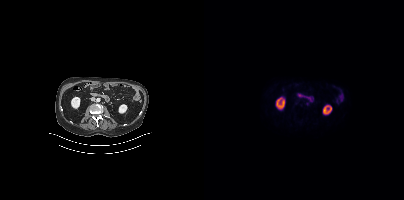
modality: PSMA PET/CT | tracer: 18F | view: axial | PET matrix: 200×200
No tumor lesions annotated on this slice.